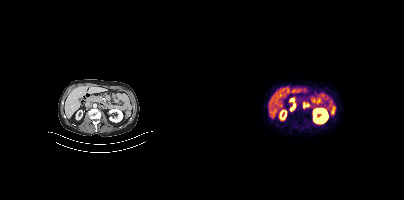
{"modality":"PSMA PET/CT","view":"axial","tracer":"[68Ga]Ga-PSMA-11","image_size":[404,200],"boxes_on":"pet_panel","coord_format":"x0,y0,x1,y1","lesion_bboxes":[[290,105,294,110]],"small_foci_centers":[[304,105]]}